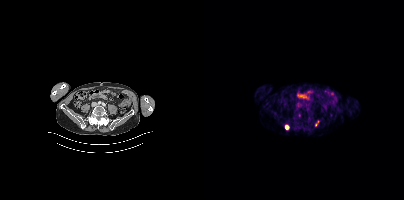
Two-panel axial: CT | PSMA PET, [18F]PSMA-1007 tracer. Acquired on Siemens Biograph mCT Flow 20. Slice 148 of 427. PET matrix 200×200, 4.1 mm in-plane voxel size.
Coordinates are pixels of the whole 404×200 image, on the PET (right) panel. PSMA-avid tumor lesion bounding boxes (partial; 1 more focus not listed):
| # | x0 | y0 | x1 | y1 |
|---|---|---|---|---|
| 1 | 284 | 124 | 289 | 130 |